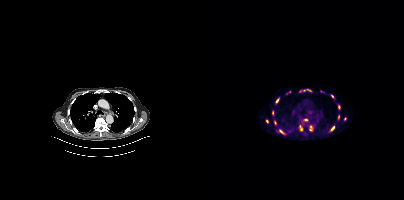
Coordinates are pixels of the whole 404×200 image, on the PET (right) panel. (showing 13 of 15 foci) PSMA-avid tumor lesion bounding boxes (x0, y0)-(x1, y1): (299, 89)-(312, 92); (309, 125)-(312, 131); (279, 129)-(284, 134); (299, 125)-(302, 130); (338, 104)-(340, 109); (276, 99)-(279, 103); (266, 119)-(268, 123); (331, 126)-(334, 130); (272, 111)-(273, 115). Small PSMA-avid foci (2 to 4 PET voxels across) near (center x, center y): (305, 120); (275, 122); (332, 96); (290, 91).
modality: PSMA PET/CT | tracer: [18F]PSMA-1007 | view: axial